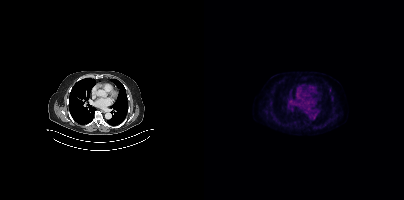
Two-panel axial: CT | PSMA PET, 18F tracer. Acquired on Siemens Biograph mCT Flow 20. Slice position z = -1054 mm. Only PSMA-avid lesion pieces thinner than 2 PET voxels on this slice (not listed).